A rectangular block over the head has been blanked out for de-identification.
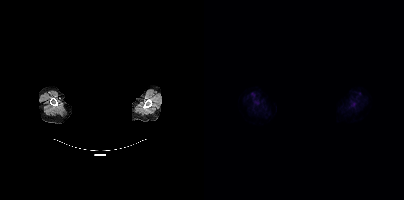
Coordinates are pixels of the whole 404×200 image, on the PET (right) panel. PSMA-avid tumor lesion bounding box (x0,y0,x1,y1): [255,101,259,105].